De-identified by setting a box covering the face to black before release. Two-panel axial: CT | PSMA PET, 68Ga-PSMA tracer. Slice 194 of 195. PET matrix 168×168, 4.1 mm in-plane voxel size.
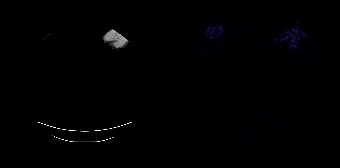
Negative for PSMA-avid disease on this slice.